- Two-panel axial: CT | PSMA PET, 18F tracer
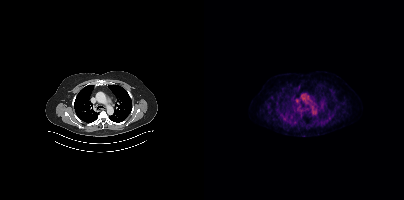
Findings: This slice has no annotated PSMA-avid lesion.